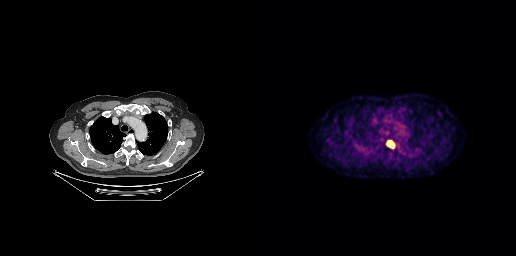
Coordinates are pixels of the whole 516×256 image, on the PET (right) panel. PSMA-avid tumor lesion bounding box (x0, y0)-(x1, y1): (386, 140)-(394, 148).